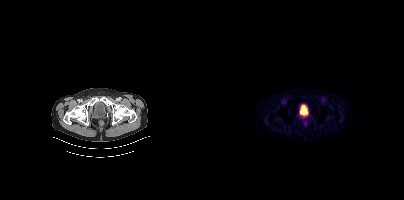
{"modality":"PSMA PET/CT","view":"axial","tracer":"68Ga","image_size":[404,200],"boxes_on":"pet_panel","coord_format":"x0,y0,x1,y1","psma_avid_lesions":false}